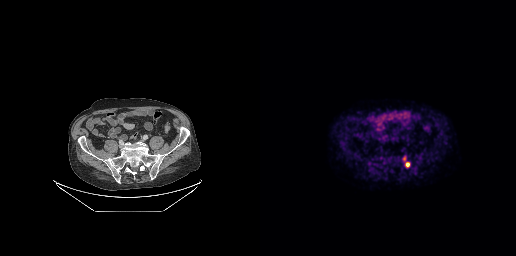
Findings: Coordinates are pixels of the whole 516×256 image, on the PET (right) panel. PSMA-avid tumor lesion bounding box (x1, y1, x2, y2): x1=406 y1=162 x2=409 y2=166.
Technique: Left: CT. Right: PSMA PET, same axial level, [18F]PSMA-1007 tracer. slice position z = -604 mm.